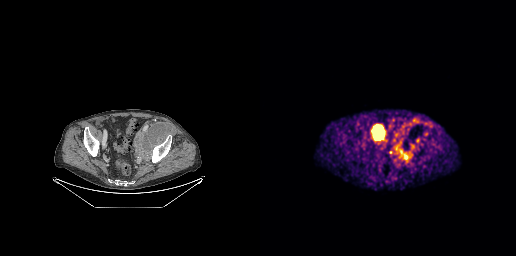
Coordinates are pixels of the whole 516×256 image, on the PET (right) panel. PSMA-avid tumor lesion bounding box (x0,y0,x1,y1): [397,146,415,160].